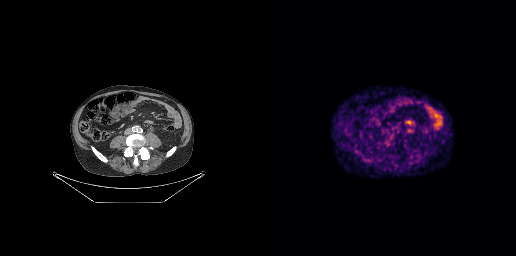
- Two-panel axial: CT | PSMA PET, 68Ga-PSMA tracer
- slice 97 of 263
Findings: No PSMA-avid tumor lesions on this slice.